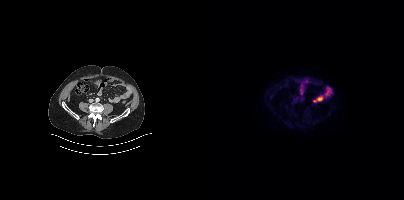
{"image_size":[404,200],"boxes_on":"pet_panel","coord_format":"x0,y0,x1,y1","psma_avid_lesions":false,"modality":"PSMA PET/CT","view":"axial","tracer":"18F"}